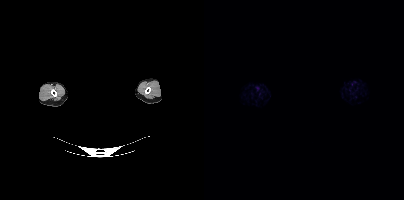
redaction: rectangular block over head set to black | modality: PSMA PET/CT | tracer: 18F | view: axial | PET matrix: 200×200
No PSMA-avid tumor lesions on this slice.